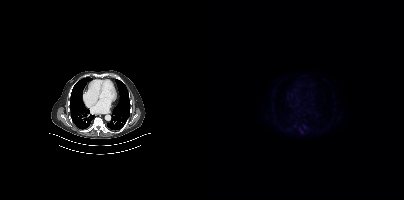
Paired axial CT (left) and PSMA PET (right), 18F tracer. Slice 268 of 395. Coordinates are pixels of the whole 404×200 image, on the PET (right) panel. PSMA-avid tumor lesion bounding box (x0,y0,x1,y1): [299,128,304,134]. Small PSMA-avid focus (2 to 4 PET voxels across) near (center x, center y): (304, 125).